Left: CT. Right: PSMA PET, same axial level, [68Ga]Ga-PSMA-11 tracer.
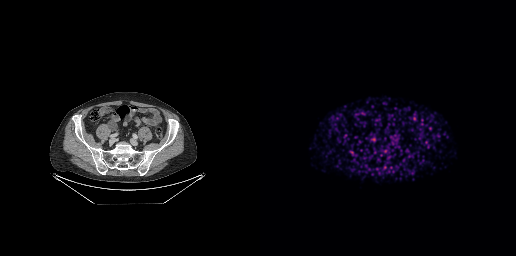
Negative for PSMA-avid disease on this slice.